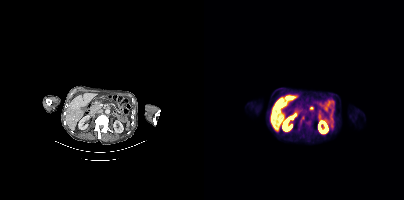
Paired axial CT (left) and PSMA PET (right), 18F-PSMA tracer. Slice position z = -1208 mm. Coordinates are pixels of the whole 404×200 image, on the PET (right) panel. (showing 1 of 2 foci) PSMA-avid tumor lesion bounding box (x1, y1, x2, y2): x1=300 y1=115 x2=304 y2=123.